- Paired axial CT (left) and PSMA PET (right), 68Ga-PSMA tracer
- PET matrix 200×200, 4.1 mm in-plane voxel size
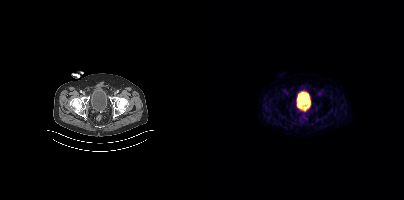
Findings: No PSMA-avid tumor lesions on this slice.